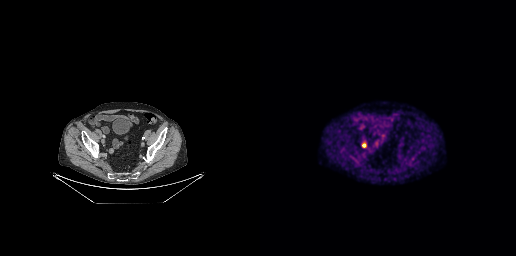
Coordinates are pixels of the whole 516×256 image, on the PET (right) panel. PSMA-avid tumor lesion bounding box (x0,y0,x1,y1): [362,142,366,147].